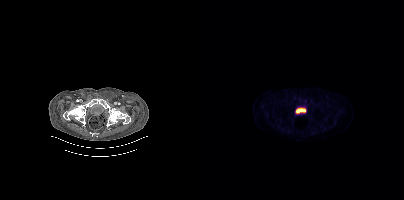
{"modality":"PSMA PET/CT","view":"axial","tracer":"18F-PSMA","image_size":[404,200],"boxes_on":"pet_panel","coord_format":"x0,y0,x1,y1","psma_avid_lesions":false}